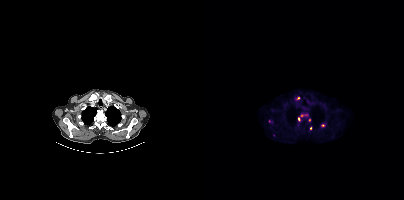
Two-panel axial: CT | PSMA PET, [18F]PSMA-1007 tracer. Slice position z = 127 mm. PET matrix 200×200, 4.1 mm in-plane voxel size.
Coordinates are pixels of the whole 404×200 image, on the PET (right) panel. PSMA-avid tumor lesion bounding boxes (partial; 2 more foci not listed):
| # | x0 | y0 | x1 | y1 |
|---|---|---|---|---|
| 1 | 300 | 113 | 308 | 116 |
Small PSMA-avid foci (2 to 4 PET voxels across) near (center x, center y): (298, 98); (298, 118); (323, 125); (310, 128); (309, 119).